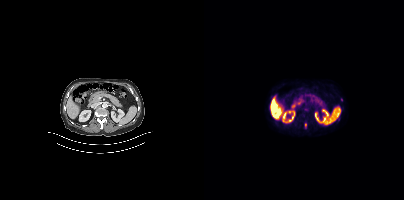
{"modality":"PSMA PET/CT","view":"axial","tracer":"18F-PSMA","image_size":[404,200],"boxes_on":"pet_panel","coord_format":"x0,y0,x1,y1","lesion_bboxes":[[305,123,306,127]]}